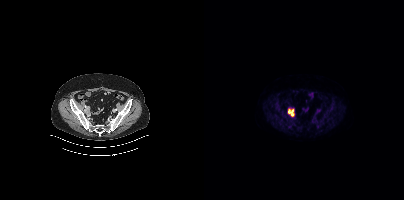
modality: PSMA PET/CT | tracer: 18F | view: axial
Coordinates are pixels of the whole 404×200 image, on the PET (right) panel. PSMA-avid tumor lesion bounding box (x0,y0,x1,y1): [288,108,294,116].